Paired axial CT (left) and PSMA PET (right), [18F]PSMA-1007 tracer. Acquired on Siemens Biograph mCT Flow 20. Slice position z = -1332 mm. PET matrix 200×200, 4.1 mm in-plane voxel size.
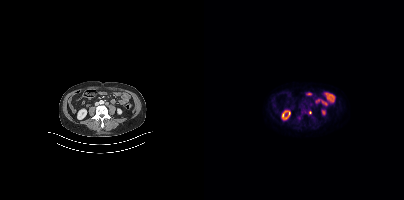
Only PSMA-avid lesion pieces thinner than 2 PET voxels on this slice (not listed).